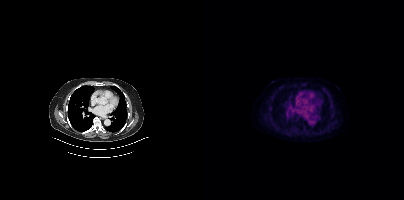
Findings: No PSMA-avid tumor lesions on this slice.
- Left: CT. Right: PSMA PET, same axial level, 18F-PSMA tracer
- slice position z = -390 mm